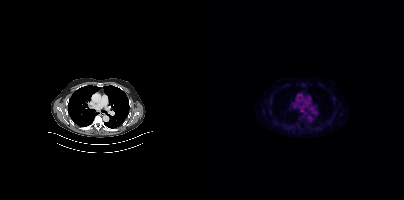
No tumor lesions annotated on this slice. Left: CT. Right: PSMA PET, same axial level, 18F tracer. Acquired on Siemens Biograph mCT Flow 20. Slice position z = -525 mm.